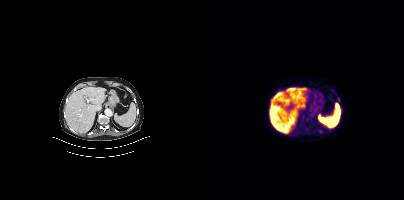
Coordinates are pixels of the whole 404×200 image, on the PET (right) panel. Small PSMA-avid focus (2 to 4 PET voxels across) near (center x, center y): (338, 99).